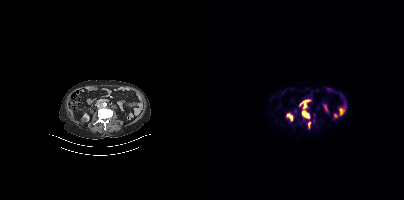
Left: CT. Right: PSMA PET, same axial level, [68Ga]Ga-PSMA-11 tracer. PET matrix 200×200, 4.1 mm in-plane voxel size.
Coordinates are pixels of the whole 404×200 image, on the PET (right) panel. PSMA-avid tumor lesion bounding boxes:
| # | x0 | y0 | x1 | y1 |
|---|---|---|---|---|
| 1 | 302 | 102 | 309 | 118 |
| 2 | 294 | 109 | 297 | 113 |
| 3 | 308 | 122 | 310 | 128 |